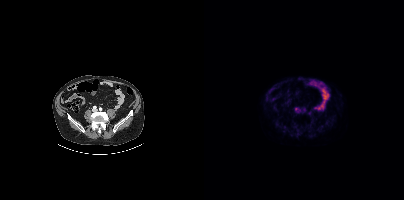
- Paired axial CT (left) and PSMA PET (right), [18F]PSMA-1007 tracer
- acquired on Siemens Biograph mCT Flow 20
- slice position z = -848 mm
Findings: Coordinates are pixels of the whole 404×200 image, on the PET (right) panel. Small PSMA-avid focus (2 to 4 PET voxels across) near (center x, center y): (296, 109).